Technique: Paired axial CT (left) and PSMA PET (right), [18F]PSMA-1007 tracer. acquired on Siemens Biograph mCT Flow 20. slice 132 of 429. PET matrix 200×200, 4.1 mm in-plane voxel size.
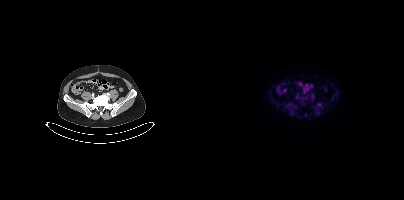
Findings: This slice has no annotated PSMA-avid lesion.